Paired axial CT (left) and PSMA PET (right), 18F tracer. Slice 60 of 429.
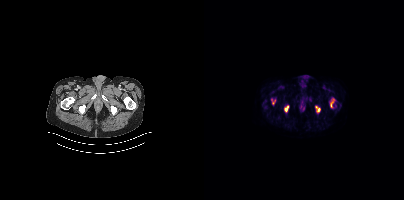
Coordinates are pixels of the whole 404×200 image, on the PET (right) panel. PSMA-avid tumor lesion bounding boxes (x0,y0,x1,y1): [330,99,334,107]; [284,106,288,111]; [315,106,320,111]; [271,99,275,103].